Two-panel axial: CT | PSMA PET, [18F]PSMA-1007 tracer. PET matrix 200×200, 4.1 mm in-plane voxel size.
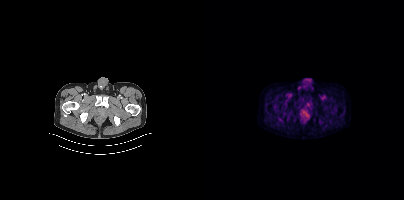
Coordinates are pixels of the whole 404×200 image, on the PET (right) panel. Small PSMA-avid foci (2 to 4 PET voxels across) near (center x, center y): (306, 115) | (302, 112).